modality: PSMA PET/CT | tracer: 18F-PSMA | view: axial | PET matrix: 200×200
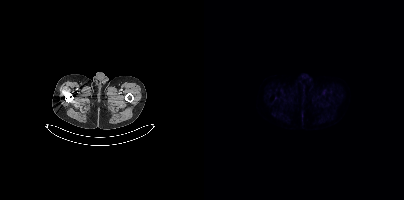
This slice has no annotated PSMA-avid lesion.